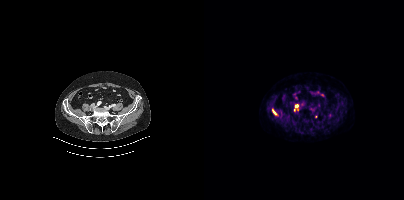
Left: CT. Right: PSMA PET, same axial level, 18F-PSMA tracer. PET matrix 200×200, 4.1 mm in-plane voxel size. Coordinates are pixels of the whole 404×200 image, on the PET (right) panel. (showing 3 of 4 foci) PSMA-avid tumor lesion bounding box (x1, y1, x2, y2): x1=273 y1=110 x2=276 y2=114. Small PSMA-avid foci (2 to 4 PET voxels across) near (center x, center y): (296, 106); (316, 116).